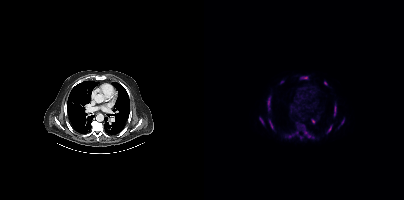
Coordinates are pixels of the whole 404×200 image, on the PET (right) panel. PSMA-avid tumor lesion bounding boxes (x1, y1, x2, y2): x1=285 y1=122 x2=302 y2=139; x1=267 y1=96 x2=270 y2=110; x1=334 y1=103 x2=336 y2=116; x1=304 y1=131 x2=310 y2=137; x1=327 y1=125 x2=332 y2=133; x1=301 y1=76 x2=307 y2=78; x1=324 y1=81 x2=327 y2=85; x1=341 y1=119 x2=344 y2=124; x1=271 y1=125 x2=273 y2=129. Small PSMA-avid foci (2 to 4 PET voxels across) near (center x, center y): (313, 121); (260, 118); (303, 125).